Technique: Two-panel axial: CT | PSMA PET, 18F tracer. acquired on Siemens Biograph mCT Flow 20. slice position z = -291 mm. PET matrix 200×200, 4.1 mm in-plane voxel size.
Note: Face de-identified by blanking a block of the head.
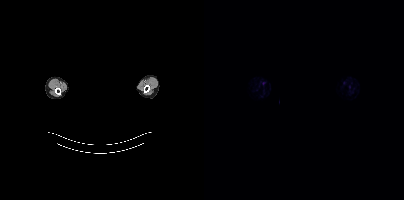
Findings: This slice has no annotated PSMA-avid lesion.